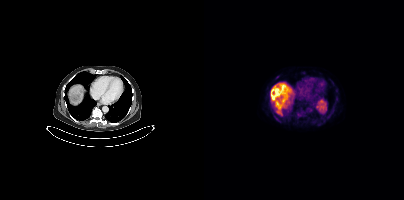
Technique: Two-panel axial: CT | PSMA PET, 18F-PSMA tracer. acquired on Siemens Biograph mCT Flow 20. slice position z = -1147 mm. PET matrix 200×200, 4.1 mm in-plane voxel size.
Findings: Coordinates are pixels of the whole 404×200 image, on the PET (right) panel. PSMA-avid tumor lesion bounding box (x0,y0,x1,y1): [271,90,277,96].